- Two-panel axial: CT | PSMA PET, 18F tracer
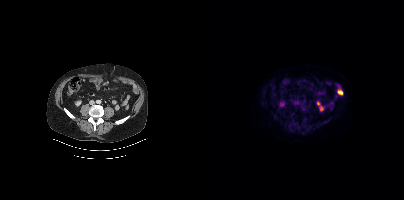
Findings: No tumor lesions annotated on this slice.